- Paired axial CT (left) and PSMA PET (right), 18F-PSMA tracer
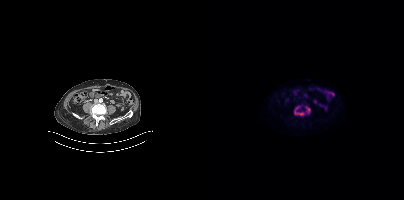
Findings: Coordinates are pixels of the whole 404×200 image, on the PET (right) panel. PSMA-avid tumor lesion bounding box (x0, y0)-(x1, y1): (294, 106)-(310, 116).